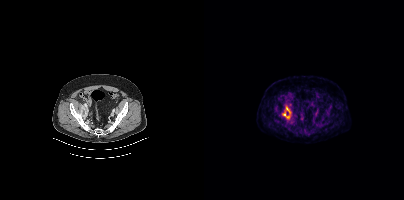
{"modality":"PSMA PET/CT","view":"axial","tracer":"[18F]PSMA-1007","image_size":[404,200],"boxes_on":"pet_panel","coord_format":"x0,y0,x1,y1","lesion_bboxes":[[282,105,291,119]]}